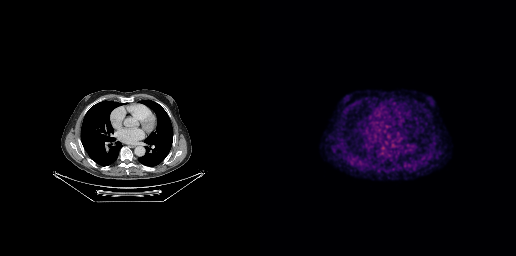
Left: CT. Right: PSMA PET, same axial level, [18F]PSMA-1007 tracer. No tumor lesions annotated on this slice.